Two-panel axial: CT | PSMA PET, 18F tracer.
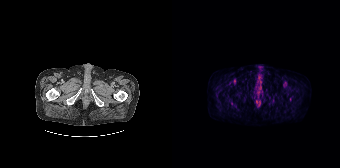
No PSMA-avid tumor lesions on this slice.